Left: CT. Right: PSMA PET, same axial level, 18F-PSMA tracer.
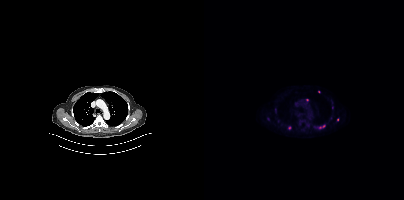
Coordinates are pixels of the whole 404×200 image, on the PET (right) panel. PSMA-avid tumor lesion bounding boxes (partial; 2 more foci not listed):
| # | x0 | y0 | x1 | y1 |
|---|---|---|---|---|
| 1 | 319 | 125 | 324 | 128 |
Small PSMA-avid foci (2 to 4 PET voxels across) near (center x, center y): (307, 99); (289, 128).